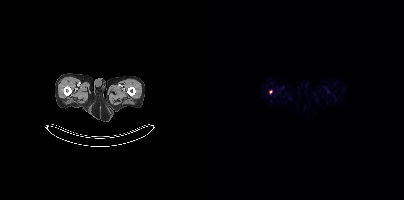
Left: CT. Right: PSMA PET, same axial level, [18F]PSMA-1007 tracer. Acquired on Siemens Biograph mCT Flow 20. Slice position z = -1077 mm. PET matrix 200×200, 4.1 mm in-plane voxel size. Coordinates are pixels of the whole 404×200 image, on the PET (right) panel. Small PSMA-avid focus (2 to 4 PET voxels across) near (center x, center y): (270, 91).